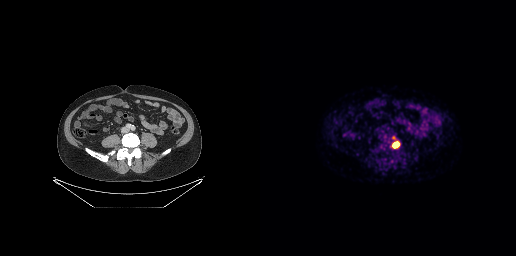
{"modality":"PSMA PET/CT","view":"axial","tracer":"68Ga-PSMA","image_size":[516,256],"boxes_on":"pet_panel","coord_format":"x0,y0,x1,y1","lesion_bboxes":[[392,142,399,147]]}